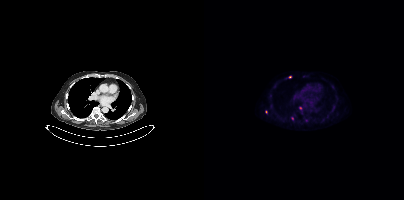
Coordinates are pixels of the whole 404×200 image, on the PET (right) panel. (showing 3 of 4 foci) Small PSMA-avid foci (2 to 4 PET voxels across) near (center x, center y): (292, 118) / (290, 76) / (300, 107). Two-panel axial: CT | PSMA PET, 18F-PSMA tracer. Slice 292 of 421. PET matrix 200×200, 4.1 mm in-plane voxel size.